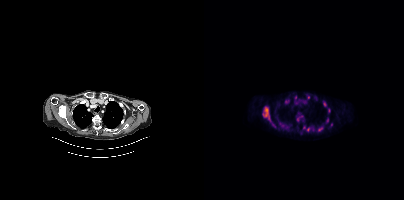
- Two-panel axial: CT | PSMA PET, [18F]PSMA-1007 tracer
- PET matrix 200×200, 4.1 mm in-plane voxel size
Findings: Coordinates are pixels of the whole 404×200 image, on the PET (right) panel. (showing 10 of 13 foci) PSMA-avid tumor lesion bounding boxes (x0, y0)-(x1, y1): (263, 107)-(269, 119) / (285, 99)-(289, 103) / (319, 126)-(323, 131) / (326, 118)-(328, 123) / (307, 127)-(310, 131). Small PSMA-avid foci (2 to 4 PET voxels across) near (center x, center y): (304, 127) / (324, 104) / (331, 124) / (308, 97) / (298, 119).